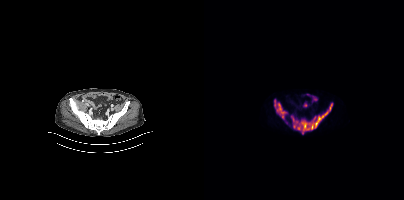
- Left: CT. Right: PSMA PET, same axial level, [18F]PSMA-1007 tracer
- PET matrix 200×200, 4.1 mm in-plane voxel size
Findings: Coordinates are pixels of the whole 404×200 image, on the PET (right) panel. PSMA-avid tumor lesion bounding boxes (x1, y1, x2, y2): x1=291 y1=103 x2=332 y2=133; x1=274 y1=100 x2=286 y2=118.